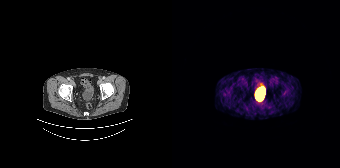
No tumor lesions annotated on this slice.